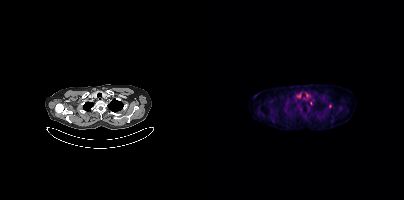
Coordinates are pixels of the whole 404×200 image, on the PET (right) panel. Small PSMA-avid foci (2 to 4 PET voxels across) near (center x, center y): (330, 106) | (310, 103).
modality: PSMA PET/CT | tracer: 18F | view: axial